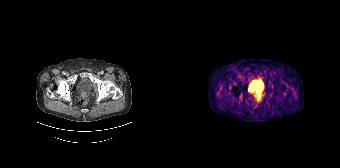
Findings: Coordinates are pixels of the whole 340×168 image, on the PET (right) panel. PSMA-avid tumor lesion bounding box (x1, y1, x2, y2): x1=255 y1=94 x2=260 y2=98.
Technique: Two-panel axial: CT | PSMA PET, [68Ga]Ga-PSMA-11 tracer. PET matrix 168×168, 4.1 mm in-plane voxel size.